modality: PSMA PET/CT | tracer: 18F-PSMA | view: axial | PET matrix: 200×200
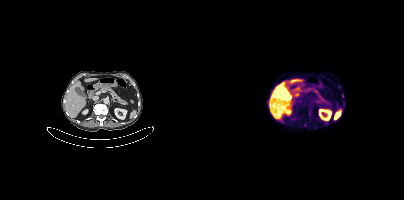
Coordinates are pixels of the whole 404×200 image, on the PET (right) panel. Small PSMA-avid focus (2 to 4 PET voxels across) near (center x, center y): (342, 96).